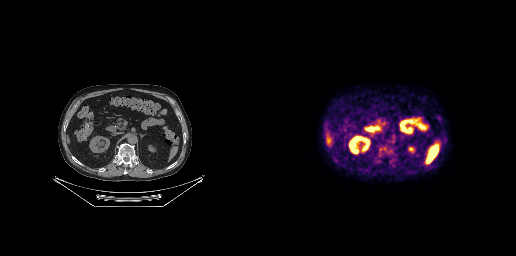
Technique: Two-panel axial: CT | PSMA PET, [18F]PSMA-1007 tracer. acquired on GE Discovery 690. PET matrix 256×256, 2.7 mm in-plane voxel size.
Findings: No PSMA-avid tumor lesions on this slice.